Technique: Left: CT. Right: PSMA PET, same axial level, 18F-PSMA tracer. PET matrix 200×200, 4.1 mm in-plane voxel size.
Note: Face de-identified by blanking a block of the head.
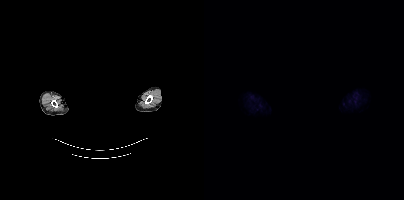
Findings: Negative for PSMA-avid disease on this slice.